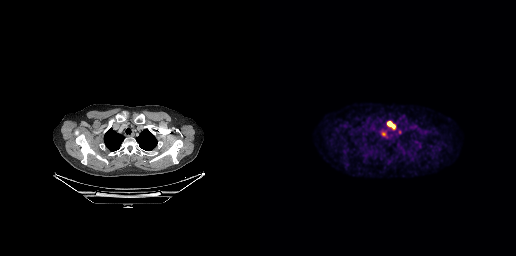
Paired axial CT (left) and PSMA PET (right), [18F]PSMA-1007 tracer. Acquired on GE Discovery 690. PET matrix 256×256, 2.7 mm in-plane voxel size.
Coordinates are pixels of the whole 516×256 image, on the PET (right) panel. PSMA-avid tumor lesion bounding boxes:
| # | x0 | y0 | x1 | y1 |
|---|---|---|---|---|
| 1 | 387 | 121 | 395 | 129 |
Small PSMA-avid focus (2 to 4 PET voxels across) near (center x, center y): (383, 133).